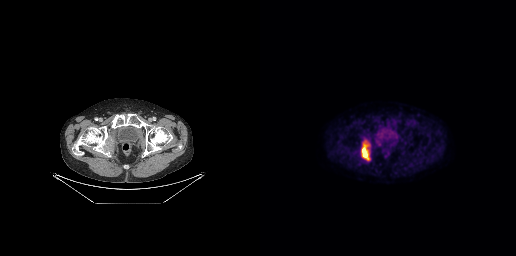
Technique: Paired axial CT (left) and PSMA PET (right), 18F tracer. slice 62 of 263.
Findings: Coordinates are pixels of the whole 516×256 image, on the PET (right) panel. PSMA-avid tumor lesion bounding box (x0, y0)-(x1, y1): (361, 139)-(370, 160).